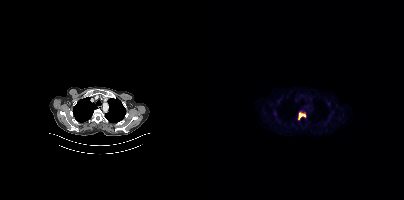
Coordinates are pixels of the whole 404×200 image, on the PET (right) panel. PSMA-avid tumor lesion bounding box (x0,y0,x1,y1): [298,111,306,119].
modality: PSMA PET/CT | tracer: 18F | view: axial